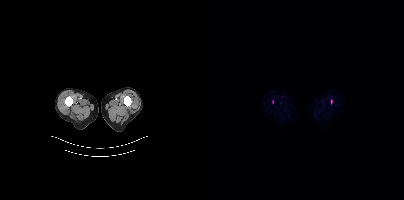
Technique: Paired axial CT (left) and PSMA PET (right), 18F tracer. acquired on Siemens Biograph mCT Flow 20. PET matrix 200×200, 4.1 mm in-plane voxel size.
Findings: Coordinates are pixels of the whole 404×200 image, on the PET (right) panel. Small PSMA-avid foci (2 to 4 PET voxels across) near (center x, center y): (272, 101); (331, 101).